Paired axial CT (left) and PSMA PET (right), 68Ga tracer. Acquired on Siemens Biograph mCT Flow 20. Slice 124 of 393. PET matrix 200×200, 4.1 mm in-plane voxel size.
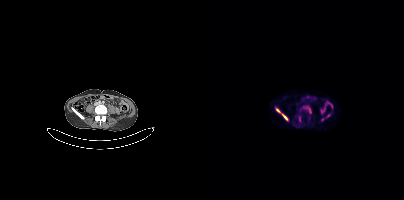
Coordinates are pixels of the whole 404×200 image, on the PET (right) panel. PSMA-avid tumor lesion bounding boxes:
| # | x0 | y0 | x1 | y1 |
|---|---|---|---|---|
| 1 | 276 | 109 | 287 | 120 |